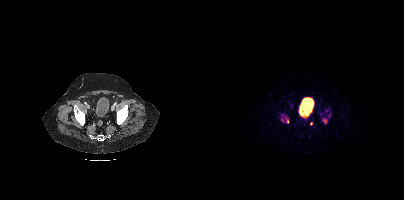
{"modality":"PSMA PET/CT","view":"axial","tracer":"68Ga","image_size":[404,200],"boxes_on":"pet_panel","coord_format":"x0,y0,x1,y1","lesion_bboxes":[[322,113,330,123],[325,109,329,112],[304,116,308,117]],"small_foci_centers":[[287,121],[311,123],[320,114]]}